- Left: CT. Right: PSMA PET, same axial level, [18F]PSMA-1007 tracer
- acquired on GE Discovery 690
- slice 52 of 299
- PET matrix 256×256, 2.7 mm in-plane voxel size
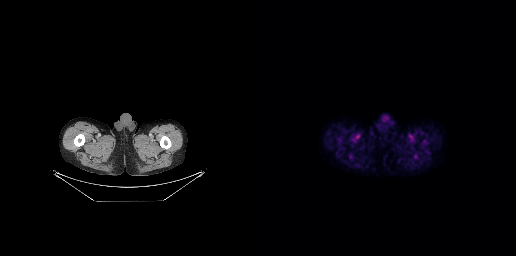
Findings: No tumor lesions annotated on this slice.